Paired axial CT (left) and PSMA PET (right), 18F-PSMA tracer. Slice 25 of 421.
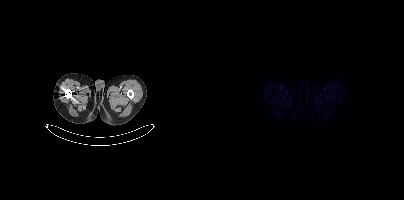
Negative for PSMA-avid disease on this slice.